modality: PSMA PET/CT | tracer: 68Ga-PSMA | view: axial | PET matrix: 168×168 | de-identification: face masked with black rectangle
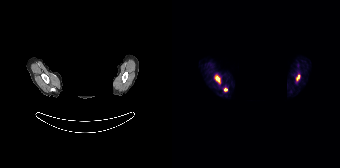
Coordinates are pixels of the whole 340×168 image, on the PET (right) panel. PSMA-avid tumor lesion bounding boxes (x0, y0)-(x1, y1): (214, 74)-(220, 83) / (296, 74)-(300, 81). Small PSMA-avid focus (2 to 4 PET voxels across) near (center x, center y): (225, 89).